Face de-identified by blanking a block of the head. Paired axial CT (left) and PSMA PET (right), 18F tracer. Slice position z = -332 mm.
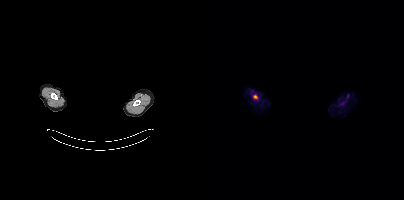
Coordinates are pixels of the whole 404×200 image, on the PET (right) panel. Small PSMA-avid focus (2 to 4 PET voxels across) near (center x, center y): (255, 96).